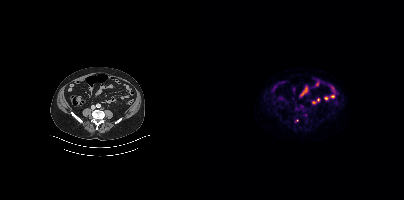
- Paired axial CT (left) and PSMA PET (right), [18F]PSMA-1007 tracer
- slice 156 of 405
Findings: Only PSMA-avid lesion pieces thinner than 2 PET voxels on this slice (not listed).